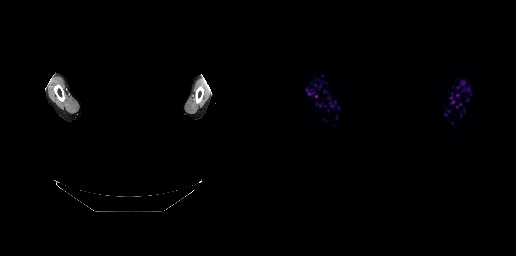
de-identification: privacy mask over head | modality: PSMA PET/CT | tracer: 68Ga-PSMA | view: axial
No PSMA-avid tumor lesions on this slice.